Two-panel axial: CT | PSMA PET, [68Ga]Ga-PSMA-11 tracer. Acquired on GE Discovery 690. Slice 122 of 263. PET matrix 256×256, 2.7 mm in-plane voxel size.
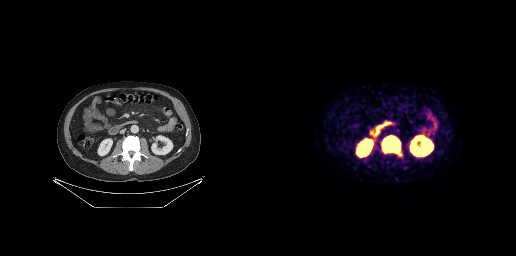
Coordinates are pixels of the whole 516×256 image, on the PET (right) panel. PSMA-avid tumor lesion bounding box (x0,y0,x1,y1): [382,136,400,152].